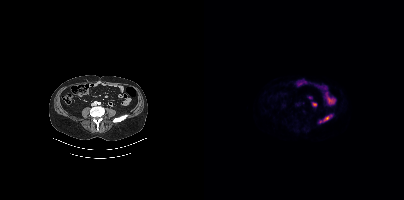
Technique: Two-panel axial: CT | PSMA PET, [18F]PSMA-1007 tracer. slice position z = -1264 mm.
Findings: Coordinates are pixels of the whole 404×200 image, on the PET (right) panel. PSMA-avid tumor lesion bounding box (x0, y0)-(x1, y1): (324, 115)-(332, 120). Small PSMA-avid focus (2 to 4 PET voxels across) near (center x, center y): (320, 121).